Left: CT. Right: PSMA PET, same axial level, [18F]PSMA-1007 tracer.
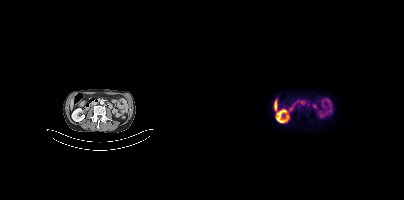
Coordinates are pixels of the whole 404×200 image, on the PET (right) panel. Small PSMA-avid foci (2 to 4 PET voxels across) near (center x, center y): (302, 101); (308, 104).